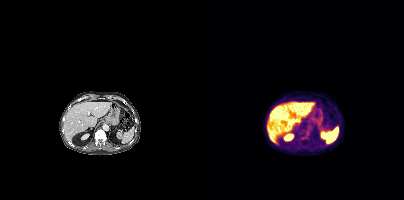
Coordinates are pixels of the whole 404×200 image, on the PET (right) panel. PSMA-avid tumor lesion bounding box (x1, y1, x2, y2): x1=302 y1=136 x2=308 y2=140.